Left: CT. Right: PSMA PET, same axial level, 18F tracer. Slice position z = -1074 mm.
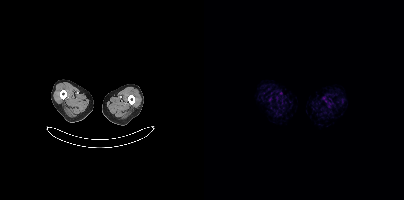
No PSMA-avid tumor lesions on this slice.